Paired axial CT (left) and PSMA PET (right), 68Ga tracer. Acquired on Siemens Biograph 64-4R TruePoint.
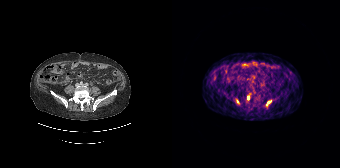
Coordinates are pixels of the whole 340×168 image, on the PET (right) panel. PSMA-avid tumor lesion bounding boxes:
| # | x0 | y0 | x1 | y1 |
|---|---|---|---|---|
| 1 | 266 | 100 | 271 | 105 |
Small PSMA-avid foci (2 to 4 PET voxels across) near (center x, center y): (248, 98); (237, 101).